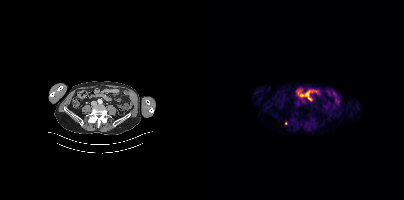
- Left: CT. Right: PSMA PET, same axial level, [18F]PSMA-1007 tracer
Findings: Coordinates are pixels of the whole 404×200 image, on the PET (right) panel. Small PSMA-avid focus (2 to 4 PET voxels across) near (center x, center y): (285, 123).